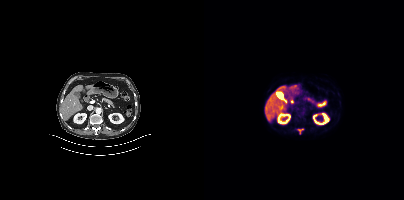
Left: CT. Right: PSMA PET, same axial level, 18F tracer. Acquired on Siemens Biograph mCT Flow 20. Slice position z = -648 mm. PET matrix 200×200, 4.1 mm in-plane voxel size.
Coordinates are pixels of the whole 404×200 image, on the PET (right) panel. PSMA-avid tumor lesion bounding boxes:
| # | x0 | y0 | x1 | y1 |
|---|---|---|---|---|
| 1 | 298 | 129 | 303 | 133 |